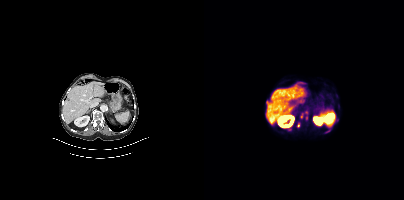
Coordinates are pixels of the whole 404×200 image, on the PET (right) panel. (showing 4 of 5 foci) PSMA-avid tumor lesion bounding boxes (x0, y0)-(x1, y1): (303, 110)-(308, 119) | (297, 123)-(299, 127). Small PSMA-avid foci (2 to 4 PET voxels across) near (center x, center y): (301, 116) | (289, 129).